- Paired axial CT (left) and PSMA PET (right), [18F]PSMA-1007 tracer
- acquired on Siemens Biograph mCT Flow 20
- slice position z = -1336 mm
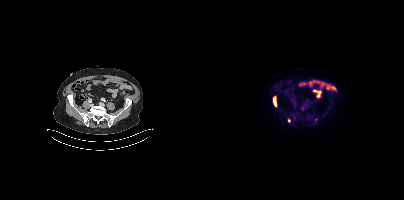
Findings: Coordinates are pixels of the whole 404×200 image, on the PET (right) panel. (showing 2 of 3 foci) PSMA-avid tumor lesion bounding box (x0,y0,x1,y1): [273,96,276,106]. Small PSMA-avid focus (2 to 4 PET voxels across) near (center x, center y): (289, 120).